modality: PSMA PET/CT | tracer: 18F-PSMA | view: axial
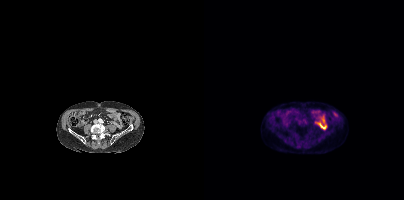
Negative for PSMA-avid disease on this slice.